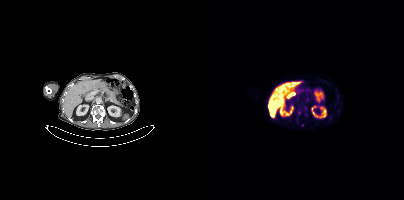
{"modality":"PSMA PET/CT","view":"axial","tracer":"18F-PSMA","image_size":[404,200],"boxes_on":"pet_panel","coord_format":"x0,y0,x1,y1","lesion_bboxes":[[297,110,300,114]],"small_foci_centers":[[302,125]]}